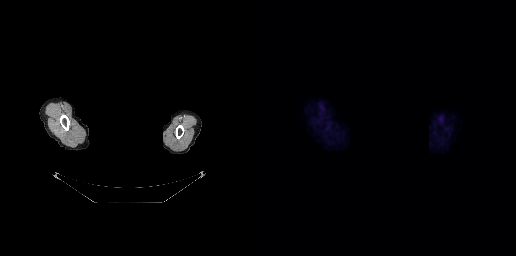
modality: PSMA PET/CT | tracer: 18F | view: axial | deidentification: facial region redacted
No PSMA-avid tumor lesions on this slice.